modality: PSMA PET/CT | tracer: 68Ga-PSMA | view: axial | PET matrix: 200×200
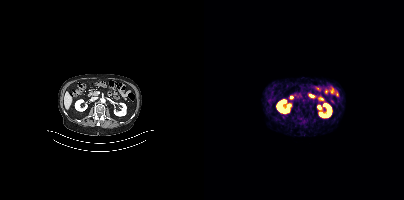
No tumor lesions annotated on this slice.